Paired axial CT (left) and PSMA PET (right), [18F]PSMA-1007 tracer. PET matrix 168×168, 4.1 mm in-plane voxel size.
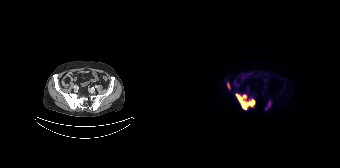
Coordinates are pixels of the whole 340×168 image, on the PET (right) panel. PSMA-avid tumor lesion bounding boxes:
| # | x0 | y0 | x1 | y1 |
|---|---|---|---|---|
| 1 | 236 | 94 | 255 | 109 |
| 2 | 227 | 83 | 229 | 88 |